modality: PSMA PET/CT | tracer: 18F-PSMA | view: axial | PET matrix: 200×200
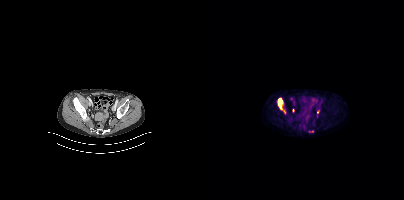
Coordinates are pixels of the whole 404×200 image, on the PET (right) panel. (showing 3 of 4 foci) PSMA-avid tumor lesion bounding boxes (x0,y0,x1,y1): [278,98,285,113], [308,130,313,132]. Small PSMA-avid focus (2 to 4 PET voxels across) near (center x, center y): (318, 111).